Technique: Paired axial CT (left) and PSMA PET (right), 18F-PSMA tracer. acquired on Siemens Biograph mCT Flow 20. slice 306 of 431.
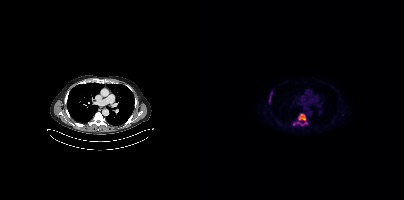
Findings: Coordinates are pixels of the whole 404×200 image, on the PET (right) panel. PSMA-avid tumor lesion bounding boxes (x0,y0,x1,y1): [293,113,307,125]; [269,91,272,103].